Left: CT. Right: PSMA PET, same axial level, 18F tracer. Slice 267 of 429.
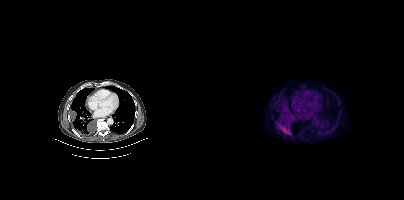
Coordinates are pixels of the whole 404×200 image, on the PET (right) panel. PSMA-avid tumor lesion bounding box (x1, y1, x2, y2): x1=277 y1=122 x2=291 y2=135. Small PSMA-avid focus (2 to 4 PET voxels across) near (center x, center y): (288, 111).